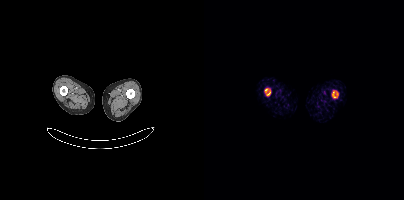
Two-panel axial: CT | PSMA PET, 18F-PSMA tracer. PET matrix 200×200, 4.1 mm in-plane voxel size.
Coordinates are pixels of the whole 404×200 image, on the PET (right) panel. PSMA-avid tumor lesion bounding boxes:
| # | x0 | y0 | x1 | y1 |
|---|---|---|---|---|
| 1 | 264 | 88 | 270 | 95 |
| 2 | 332 | 90 | 338 | 98 |